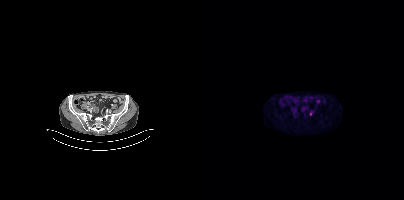
Left: CT. Right: PSMA PET, same axial level, 18F-PSMA tracer. Acquired on Siemens Biograph mCT Flow 20. PET matrix 200×200, 4.1 mm in-plane voxel size. Only PSMA-avid lesion pieces thinner than 2 PET voxels on this slice (not listed).